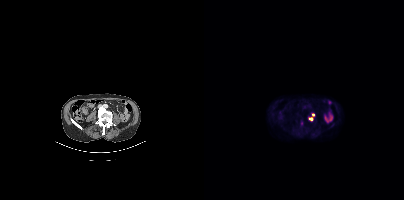
Technique: Left: CT. Right: PSMA PET, same axial level, 18F tracer. slice 150 of 435. PET matrix 200×200, 4.1 mm in-plane voxel size.
Findings: Coordinates are pixels of the whole 404×200 image, on the PET (right) panel. (showing 1 of 2 foci) Small PSMA-avid focus (2 to 4 PET voxels across) near (center x, center y): (310, 118).